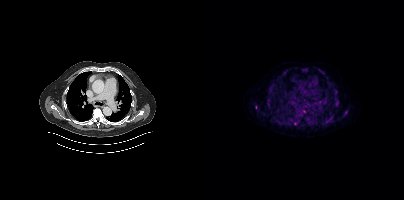
{"modality":"PSMA PET/CT","view":"axial","tracer":"18F","image_size":[404,200],"boxes_on":"pet_panel","coord_format":"x0,y0,x1,y1","partial":true,"lesion_bboxes":[[294,111,306,125],[327,117,333,122],[336,101,338,105],[255,105,257,109]],"small_foci_centers":[[345,112],[272,83],[306,117],[304,70],[323,73]]}